modality: PSMA PET/CT | tracer: [18F]PSMA-1007 | view: axial | PET matrix: 168×168
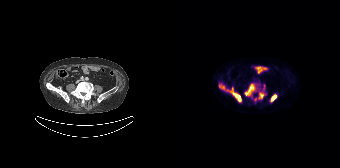
Coordinates are pixels of the whole 340×168 image, on the PET (right) panel. (showing 4 of 5 foci) PSMA-avid tumor lesion bounding boxes (x0, y0)-(x1, y1): (219, 84)-(241, 101) / (245, 84)-(254, 95) / (270, 94)-(276, 101) / (259, 93)-(263, 98).